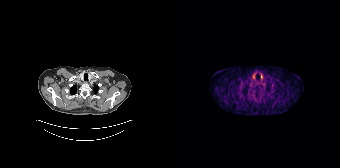
Left: CT. Right: PSMA PET, same axial level, 68Ga-PSMA tracer. Slice 133 of 165. This slice has no annotated PSMA-avid lesion.